modality: PSMA PET/CT | tracer: 18F-PSMA | view: axial | de-identification: privacy mask over head
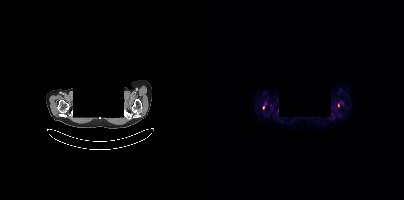
Coordinates are pixels of the whole 404×200 image, on the PET (right) panel. Small PSMA-avid foci (2 to 4 PET voxels across) near (center x, center y): (263, 107) | (338, 105).